Paired axial CT (left) and PSMA PET (right), 68Ga-PSMA tracer. Slice 57 of 165. PET matrix 168×168, 4.1 mm in-plane voxel size.
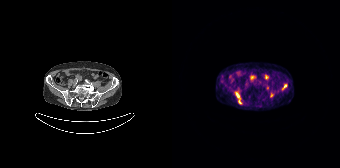
Coordinates are pixels of the whole 340×168 image, on the PET (right) panel. PSMA-avid tumor lesion bounding boxes (x1, y1, x2, y2): x1=234 y1=91 x2=241 y2=103 / x1=281 y1=84 x2=286 y2=89. Small PSMA-avid foci (2 to 4 PET voxels across) near (center x, center y): (267, 87) / (271, 95).